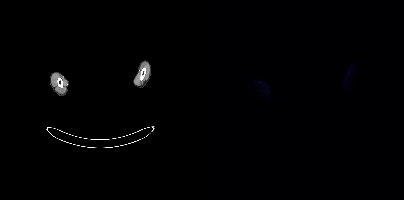
modality: PSMA PET/CT | tracer: 18F-PSMA | view: axial | de-identification: facial region redacted
Negative for PSMA-avid disease on this slice.